Technique: Left: CT. Right: PSMA PET, same axial level, 68Ga tracer. slice 65 of 195.
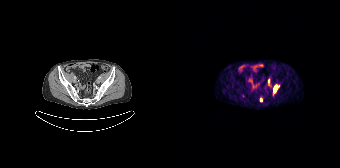
Findings: Coordinates are pixels of the whole 340×168 image, on the PET (right) panel. PSMA-avid tumor lesion bounding box (x0,y0,x1,y1): [274,85,277,91]. Small PSMA-avid focus (2 to 4 PET voxels across) near (center x, center y): (261, 100).